- Left: CT. Right: PSMA PET, same axial level, 18F tracer
- acquired on Siemens Biograph mCT Flow 20
- PET matrix 200×200, 4.1 mm in-plane voxel size
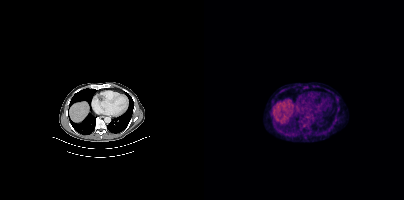
Findings: Coordinates are pixels of the whole 404×200 image, on the PET (right) panel. PSMA-avid tumor lesion bounding boxes (x0,y0,x1,y1): [302,124,306,128]; [298,118,302,122].